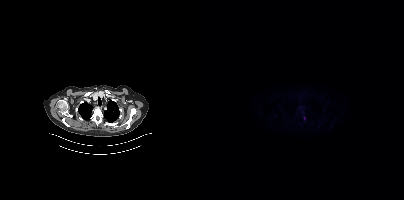
Coordinates are pixels of the whole 404×200 image, on the PET (right) panel. Small PSMA-avid focus (2 to 4 PET voxels across) near (center x, center y): (304, 118).